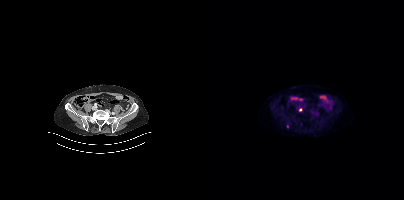
Coordinates are pixels of the whole 404×200 image, on the PET (right) panel. (showing 1 of 2 foci) Small PSMA-avid focus (2 to 4 PET voxels across) near (center x, center y): (300, 109).